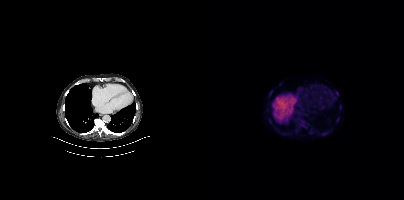
Technique: Paired axial CT (left) and PSMA PET (right), 18F-PSMA tracer. slice 266 of 427. PET matrix 200×200, 4.1 mm in-plane voxel size.
Findings: Coordinates are pixels of the whole 404×200 image, on the PET (right) panel. (showing 3 of 7 foci) Small PSMA-avid foci (2 to 4 PET voxels across) near (center x, center y): (337, 93); (269, 94); (337, 119).